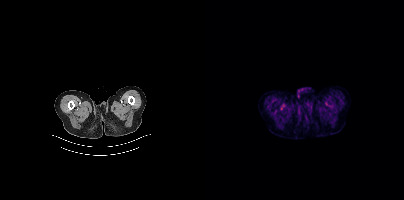
Two-panel axial: CT | PSMA PET, 18F-PSMA tracer. PET matrix 200×200, 4.1 mm in-plane voxel size. Negative for PSMA-avid disease on this slice.